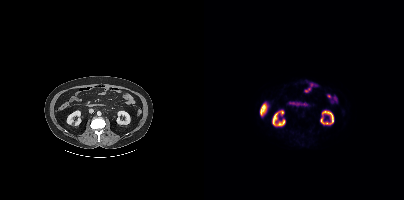
This slice has no annotated PSMA-avid lesion.